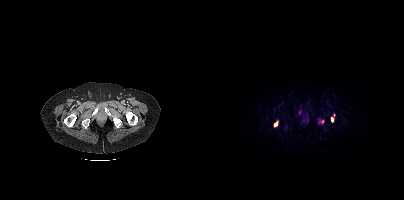
Findings: Coordinates are pixels of the whole 404×200 image, on the PET (right) panel. (showing 3 of 4 foci) PSMA-avid tumor lesion bounding boxes (x0,y0,x1,y1): [274,121,278,126], [319,120,324,123], [331,117,333,121].
Technique: Left: CT. Right: PSMA PET, same axial level, 68Ga-PSMA tracer.